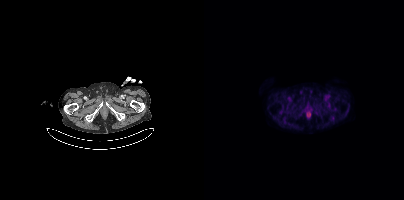
Technique: Two-panel axial: CT | PSMA PET, 18F-PSMA tracer. PET matrix 200×200, 4.1 mm in-plane voxel size.
Findings: This slice has no annotated PSMA-avid lesion.